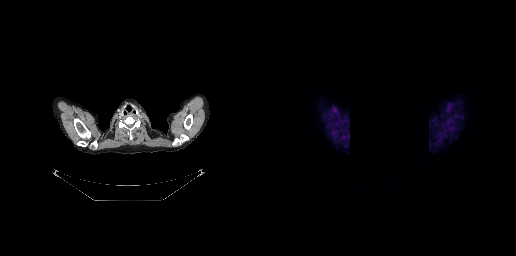
This slice has no annotated PSMA-avid lesion. Left: CT. Right: PSMA PET, same axial level, 18F-PSMA tracer. PET matrix 256×256, 2.7 mm in-plane voxel size. Some pixels were blanked for anonymization.